Left: CT. Right: PSMA PET, same axial level, 18F-PSMA tracer. Acquired on Siemens Biograph mCT Flow 20. PET matrix 200×200, 4.1 mm in-plane voxel size.
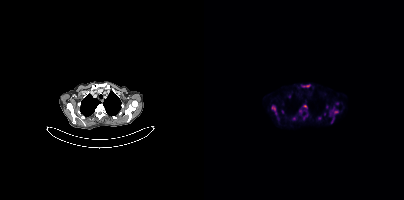
Coordinates are pixels of the whole 404×200 image, on the PET (right) panel. (showing 9 of 15 foci) PSMA-avid tumor lesion bounding boxes (x0, y0)-(x1, y1): (271, 105)-(276, 114) / (332, 109)-(338, 113) / (303, 105)-(307, 108) / (303, 85)-(308, 86). Small PSMA-avid foci (2 to 4 PET voxels across) near (center x, center y): (300, 110) / (319, 117) / (293, 118) / (331, 121) / (282, 111).